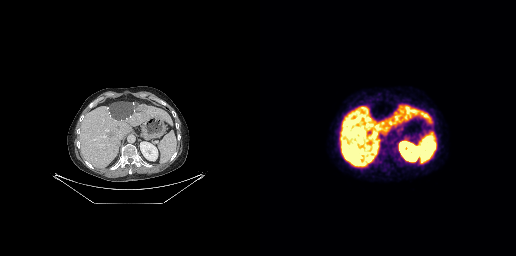
modality: PSMA PET/CT | tracer: 18F | view: axial | PET matrix: 256×256
No PSMA-avid tumor lesions on this slice.